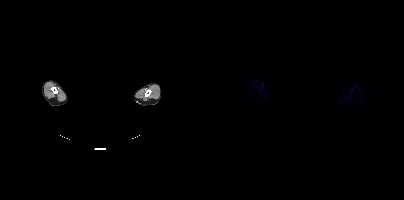
Left: CT. Right: PSMA PET, same axial level, 18F-PSMA tracer. Acquired on Siemens Biograph mCT Flow 20. Slice position z = -724 mm. A rectangular block over the head has been blanked out for de-identification. Negative for PSMA-avid disease on this slice.